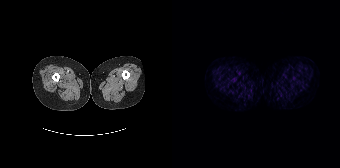
- Paired axial CT (left) and PSMA PET (right), [68Ga]Ga-PSMA-11 tracer
- PET matrix 168×168, 4.1 mm in-plane voxel size
Findings: This slice has no annotated PSMA-avid lesion.